Technique: Two-panel axial: CT | PSMA PET, 68Ga-PSMA tracer. slice 143 of 165. PET matrix 168×168, 4.1 mm in-plane voxel size.
Note: A rectangular region was set to black for de-identification.
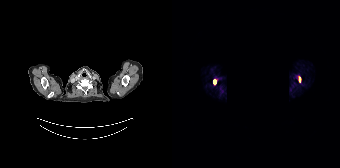
Findings: Coordinates are pixels of the whole 340×168 image, on the PET (right) panel. PSMA-avid tumor lesion bounding boxes (x1, y1, x2, y2): x1=213 y1=79 x2=215 y2=83 / x1=299 y1=77 x2=300 y2=81.